Technique: Paired axial CT (left) and PSMA PET (right), [18F]PSMA-1007 tracer.
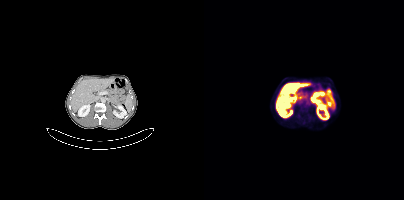
Findings: This slice has no annotated PSMA-avid lesion.